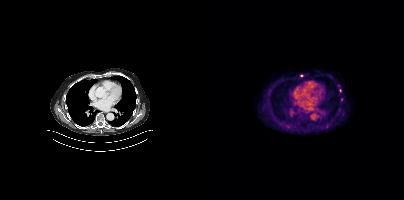
Findings: Coordinates are pixels of the whole 404×200 image, on the PET (right) panel. (showing 3 of 4 foci) Small PSMA-avid foci (2 to 4 PET voxels across) near (center x, center y): (340, 90); (338, 85); (301, 75).
Technique: Paired axial CT (left) and PSMA PET (right), [18F]PSMA-1007 tracer. slice 281 of 429.